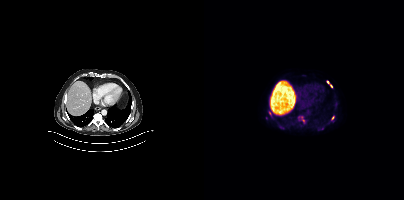
Findings: Coordinates are pixels of the whole 404×200 image, on the PET (right) panel. (showing 4 of 6 foci) PSMA-avid tumor lesion bounding boxes (x1, y1, x2, y2): x1=327 y1=81 x2=332 y2=87 | x1=331 y1=116 x2=334 y2=120 | x1=269 y1=111 x2=271 y2=115. Small PSMA-avid focus (2 to 4 PET voxels across) near (center x, center y): (303, 120).
- Two-panel axial: CT | PSMA PET, 18F tracer
- slice position z = -384 mm
- PET matrix 200×200, 4.1 mm in-plane voxel size